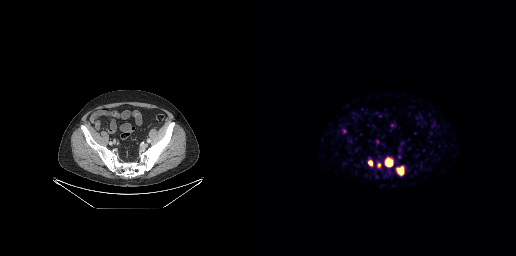
{"image_size":[516,256],"boxes_on":"pet_panel","coord_format":"x0,y0,x1,y1","lesion_bboxes":[[385,158,392,166],[397,166,403,175],[368,160,372,165]],"small_foci_centers":[[379,165]],"modality":"PSMA PET/CT","view":"axial","tracer":"[68Ga]Ga-PSMA-11"}